- Paired axial CT (left) and PSMA PET (right), [18F]PSMA-1007 tracer
- acquired on Siemens Biograph mCT Flow 20
- PET matrix 200×200, 4.1 mm in-plane voxel size
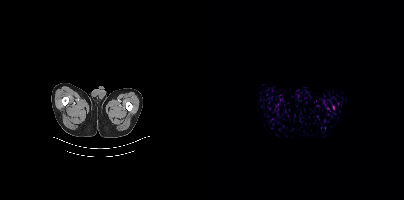
Findings: No PSMA-avid tumor lesions on this slice.